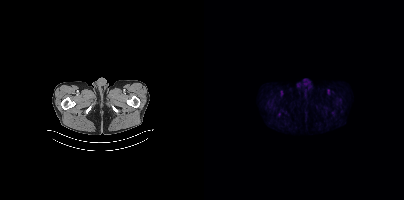
No tumor lesions annotated on this slice.